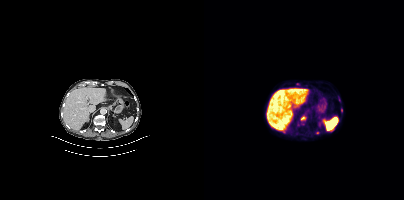
Coordinates are pixels of the whole 404×200 image, on the PET (right) panel. Small PSMA-avid foci (2 to 4 PET voxels across) near (center x, center y): (341, 110) (302, 118) (297, 83) (283, 131).